Two-panel axial: CT | PSMA PET, 18F tracer.
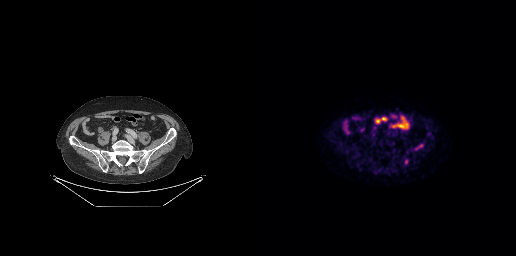
Coordinates are pixels of the whole 516×256 image, on the PET (right) panel. Small PSMA-avid foci (2 to 4 PET voxels across) near (center x, center y): (406, 161) (420, 145) (416, 148).